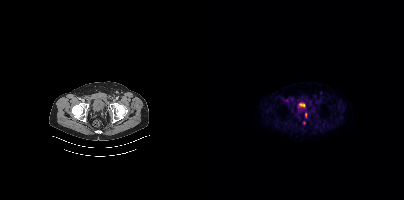
Findings: Coordinates are pixels of the whole 404×200 image, on the PET (right) panel. Small PSMA-avid foci (2 to 4 PET voxels across) near (center x, center y): (304, 122) / (305, 114).
Technique: Left: CT. Right: PSMA PET, same axial level, 18F tracer. acquired on Siemens Biograph mCT Flow 20. slice position z = -884 mm. PET matrix 200×200, 4.1 mm in-plane voxel size.